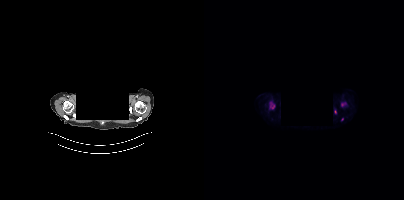
{"image_size":[404,200],"boxes_on":"pet_panel","coord_format":"x0,y0,x1,y1","partial":true,"lesion_bboxes":[],"small_foci_centers":[[342,119],[273,107]],"de-identification":"head region blanked (face removed)","modality":"PSMA PET/CT","view":"axial","tracer":"[18F]PSMA-1007"}